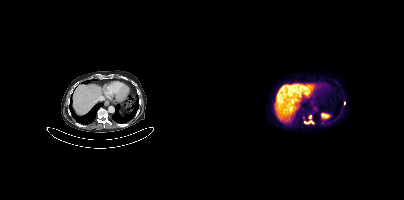
Findings: Coordinates are pixels of the whole 404×200 image, on the PET (right) panel. PSMA-avid tumor lesion bounding boxes (x0,y0,x1,y1): [304,120,313,123]; [301,114,306,119]. Small PSMA-avid foci (2 to 4 PET voxels across) near (center x, center y): (310, 116); (344, 103).
- Left: CT. Right: PSMA PET, same axial level, [18F]PSMA-1007 tracer
- acquired on Siemens Biograph mCT Flow 20
- PET matrix 200×200, 4.1 mm in-plane voxel size